Two-panel axial: CT | PSMA PET, 18F tracer. Acquired on Siemens Biograph mCT Flow 20.
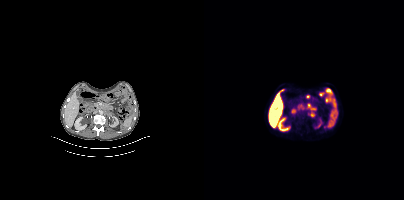
Coordinates are pixels of the whole 404×200 image, on the PET (right) panel. PSMA-avid tumor lesion bounding box (x1, y1, x2, y2): x1=308 y1=104 x2=315 y2=117.